modality: PSMA PET/CT | tracer: 18F-PSMA | view: axial | PET matrix: 200×200
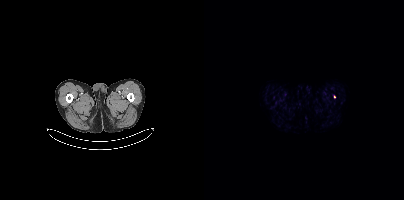
Coordinates are pixels of the whole 404×200 image, on the PET (right) panel. Small PSMA-avid focus (2 to 4 PET voxels across) near (center x, center y): (334, 96).